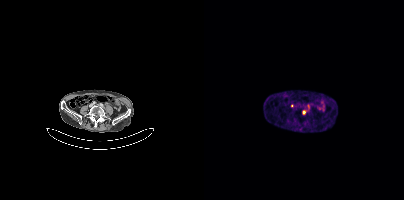
{"modality":"PSMA PET/CT","view":"axial","tracer":"[68Ga]Ga-PSMA-11","image_size":[404,200],"boxes_on":"pet_panel","coord_format":"x0,y0,x1,y1","lesion_bboxes":[],"small_foci_centers":[[304,112]]}